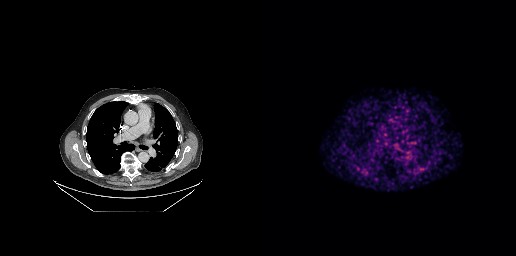
No PSMA-avid tumor lesions on this slice.